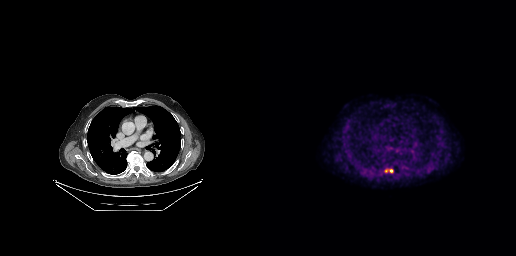
Findings: Coordinates are pixels of the whole 516×256 image, on the PET (right) panel. PSMA-avid tumor lesion bounding box (x0,y0,x1,y1): [385,169,393,172].
- Two-panel axial: CT | PSMA PET, [18F]PSMA-1007 tracer
- acquired on GE Discovery 690
- PET matrix 256×256, 2.7 mm in-plane voxel size